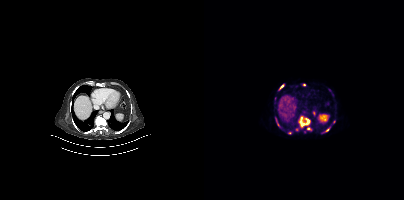
Coordinates are pixels of the whole 404×200 image, on the PET (right) panel. PSMA-avid tumor lesion bounding boxes (partial; 4 more foci not listed):
| # | x0 | y0 | x1 | y1 |
|---|---|---|---|---|
| 1 | 299 | 116 | 309 | 127 |
| 2 | 275 | 117 | 280 | 126 |
Small PSMA-avid foci (2 to 4 PET voxels across) near (center x, center y): (308, 128); (327, 129); (282, 85); (290, 132).
Two-panel axial: CT | PSMA PET, [68Ga]Ga-PSMA-11 tracer.